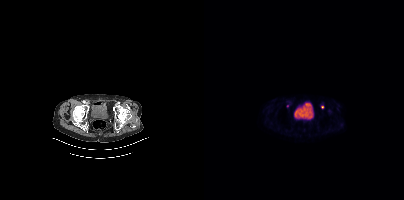
Only PSMA-avid lesion pieces thinner than 2 PET voxels on this slice (not listed).